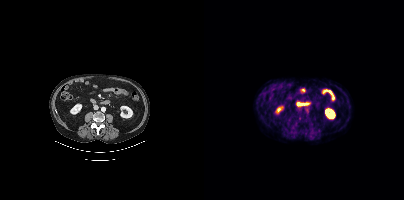
Findings: Coordinates are pixels of the whole 404×200 image, on the PET (right) panel. Small PSMA-avid focus (2 to 4 PET voxels across) near (center x, center y): (299, 118).
- Paired axial CT (left) and PSMA PET (right), 18F tracer
- PET matrix 200×200, 4.1 mm in-plane voxel size